- Left: CT. Right: PSMA PET, same axial level, 18F-PSMA tracer
- slice position z = -742 mm
- PET matrix 256×256, 2.7 mm in-plane voxel size
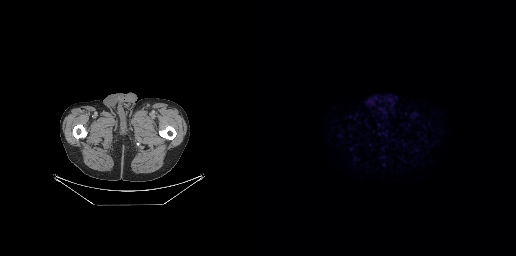
Findings: No tumor lesions annotated on this slice.